Two-panel axial: CT | PSMA PET, 18F-PSMA tracer. PET matrix 256×256, 2.7 mm in-plane voxel size.
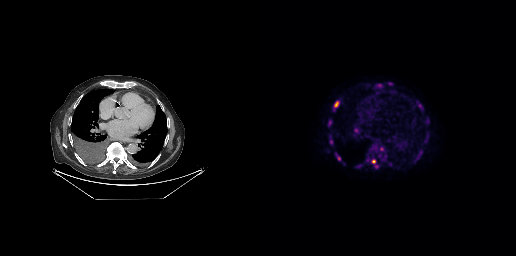
Coordinates are pixels of the whole 516×256 image, on the PET (right) panel. PSMA-avid tumor lesion bounding boxes (partial; 2 more foci not listed):
| # | x0 | y0 | x1 | y1 |
|---|---|---|---|---|
| 1 | 334 | 101 | 339 | 107 |
| 2 | 336 | 153 | 339 | 159 |
| 3 | 372 | 159 | 375 | 163 |
Small PSMA-avid foci (2 to 4 PET voxels across) near (center x, center y): (331, 141); (419, 105).